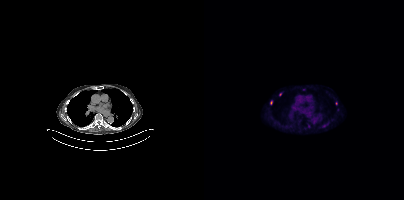
{"image_size":[404,200],"boxes_on":"pet_panel","coord_format":"x0,y0,x1,y1","lesion_bboxes":[],"small_foci_centers":[[271,102],[309,125],[336,103],[280,94]],"modality":"PSMA PET/CT","view":"axial","tracer":"18F"}